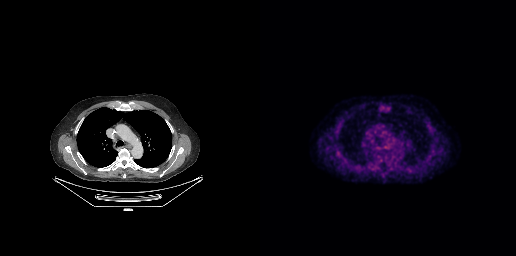
No tumor lesions annotated on this slice.